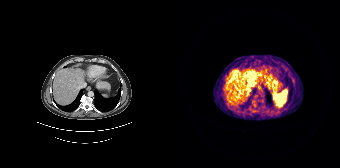
This slice has no annotated PSMA-avid lesion.